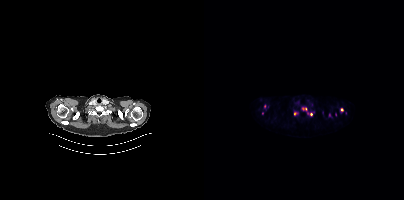
{"modality":"PSMA PET/CT","view":"axial","tracer":"[18F]PSMA-1007","image_size":[404,200],"boxes_on":"pet_panel","coord_format":"x0,y0,x1,y1","partial":true,"lesion_bboxes":[],"small_foci_centers":[[295,113],[311,114],[264,106],[341,109],[305,108]]}